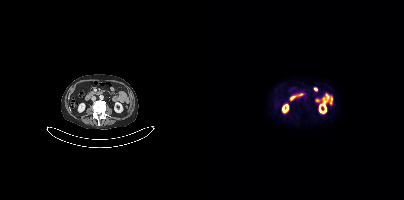
Technique: Two-panel axial: CT | PSMA PET, [18F]PSMA-1007 tracer. PET matrix 200×200, 4.1 mm in-plane voxel size.
Findings: Negative for PSMA-avid disease on this slice.